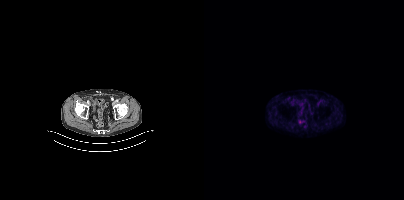
{"modality":"PSMA PET/CT","view":"axial","tracer":"[18F]PSMA-1007","image_size":[404,200],"boxes_on":"pet_panel","coord_format":"x0,y0,x1,y1","psma_avid_lesions":false}